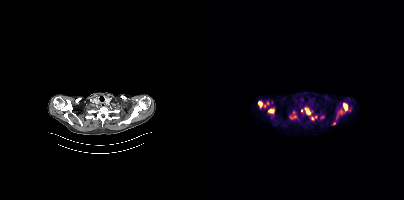
Technique: Paired axial CT (left) and PSMA PET (right), 18F tracer. PET matrix 200×200, 4.1 mm in-plane voxel size.
Findings: Coordinates are pixels of the whole 404×200 image, on the PET (right) panel. (showing 11 of 13 foci) PSMA-avid tumor lesion bounding boxes (x1, y1, x2, y2): x1=343 y1=103 x2=347 y2=110 / x1=289 y1=111 x2=295 y2=119 / x1=305 y1=108 x2=310 y2=114 / x1=258 y1=101 x2=262 y2=107 / x1=311 y1=116 x2=317 y2=120 / x1=338 y1=109 x2=342 y2=114 / x1=268 y1=109 x2=273 y2=112 / x1=320 y1=115 x2=324 y2=119. Small PSMA-avid foci (2 to 4 PET voxels across) near (center x, center y): (333, 123) / (301, 110) / (267, 103).